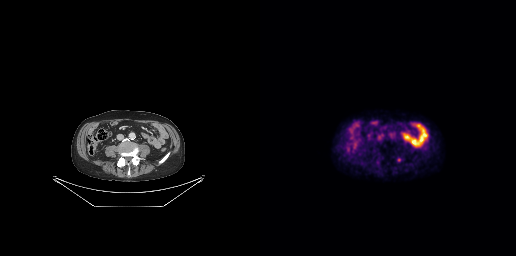
Findings: Coordinates are pixels of the whole 516×256 image, on the PET (right) panel. Small PSMA-avid focus (2 to 4 PET voxels across) near (center x, center y): (398, 159).
Technique: Paired axial CT (left) and PSMA PET (right), [18F]PSMA-1007 tracer. slice position z = -528 mm. PET matrix 256×256, 2.7 mm in-plane voxel size.